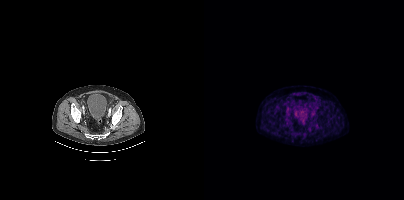
No PSMA-avid tumor lesions on this slice.